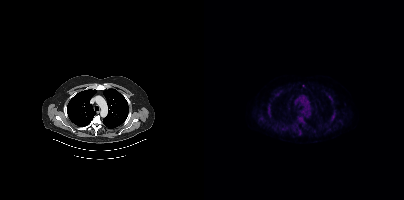
{"modality":"PSMA PET/CT","view":"axial","tracer":"[18F]PSMA-1007","image_size":[404,200],"boxes_on":"pet_panel","coord_format":"x0,y0,x1,y1","partial":true,"lesion_bboxes":[[298,116,305,125],[297,129,302,135],[267,110,271,116],[331,112,336,119],[273,122,278,128],[328,95,332,99],[259,117,263,120],[282,127,285,131],[274,94,278,97]],"small_foci_centers":[[313,130],[269,105]]}